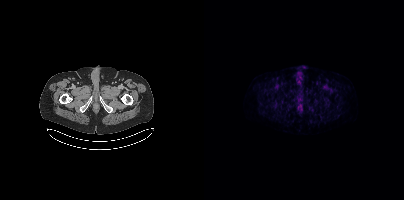
No tumor lesions annotated on this slice.
modality: PSMA PET/CT | tracer: 18F-PSMA | view: axial